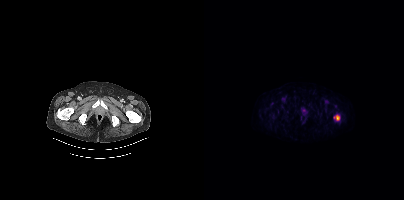
Coordinates are pixels of the whole 404×200 image, on the PET (right) panel. (showing 1 of 2 foci) Small PSMA-avid focus (2 to 4 PET voxels across) near (center x, center y): (337, 117).